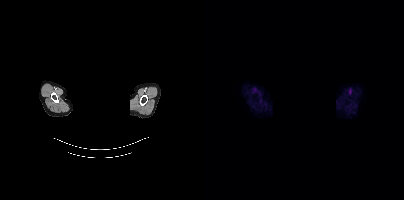
{"modality":"PSMA PET/CT","view":"axial","tracer":"[18F]PSMA-1007","image_size":[404,200],"boxes_on":"pet_panel","coord_format":"x0,y0,x1,y1","psma_avid_lesions":false,"deidentification":"facial region redacted"}